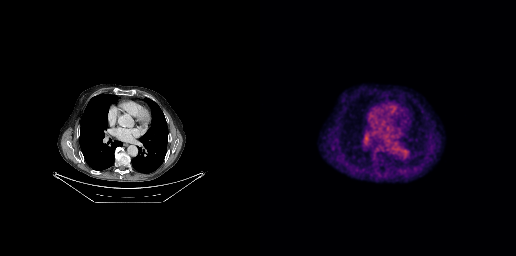
No PSMA-avid tumor lesions on this slice.
modality: PSMA PET/CT | tracer: 18F-PSMA | view: axial | PET matrix: 256×256